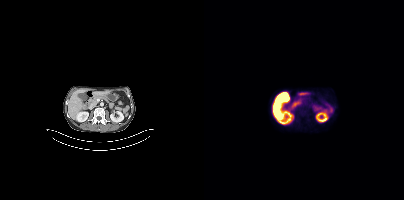
Findings: Negative for PSMA-avid disease on this slice.
Technique: Paired axial CT (left) and PSMA PET (right), [18F]PSMA-1007 tracer. acquired on Siemens Biograph mCT Flow 20. slice 175 of 423.